Technique: Paired axial CT (left) and PSMA PET (right), 18F tracer. PET matrix 200×200, 4.1 mm in-plane voxel size.
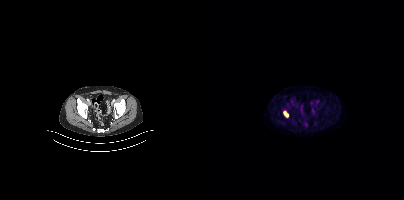
Findings: Coordinates are pixels of the whole 404×200 image, on the PET (right) panel. PSMA-avid tumor lesion bounding box (x0,y0,x1,y1): [283,111,288,117].